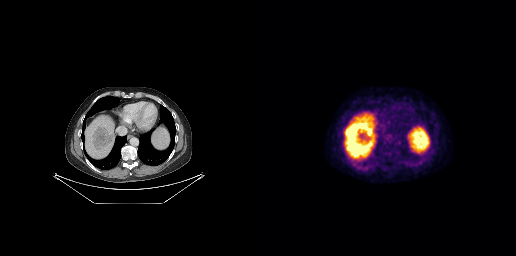
Technique: Left: CT. Right: PSMA PET, same axial level, [18F]PSMA-1007 tracer. acquired on GE Discovery 690. slice 164 of 263. PET matrix 256×256, 2.7 mm in-plane voxel size.
Findings: No tumor lesions annotated on this slice.